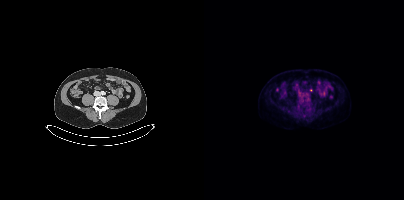
Findings: Only PSMA-avid lesion pieces thinner than 2 PET voxels on this slice (not listed).
Technique: Two-panel axial: CT | PSMA PET, 18F tracer. acquired on Siemens Biograph mCT Flow 20.